- Two-panel axial: CT | PSMA PET, 18F-PSMA tracer
- PET matrix 200×200, 4.1 mm in-plane voxel size
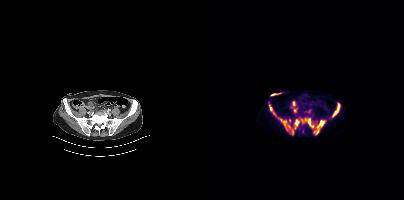
Findings: Coordinates are pixels of the whole 404×200 image, on the PET (right) panel. (showing 5 of 7 foci) PSMA-avid tumor lesion bounding boxes (x0, y0)-(x1, y1): (269, 104)-(299, 135); (301, 118)-(314, 127); (317, 120)-(325, 127); (332, 103)-(339, 116); (317, 129)-(318, 133).